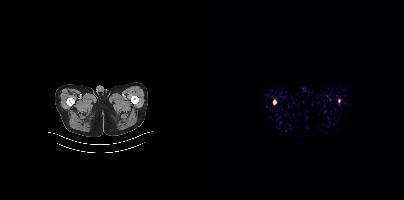
Coordinates are pixels of the whole 404×200 image, on the PET (right) panel. Small PSMA-avid foci (2 to 4 PET voxels across) near (center x, center y): (274, 102) / (339, 100).